- Two-panel axial: CT | PSMA PET, 68Ga tracer
- PET matrix 200×200, 4.1 mm in-plane voxel size
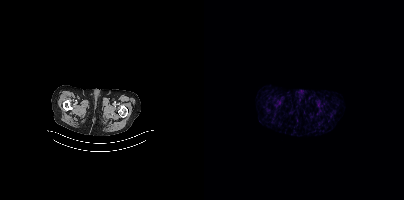
Findings: No PSMA-avid tumor lesions on this slice.